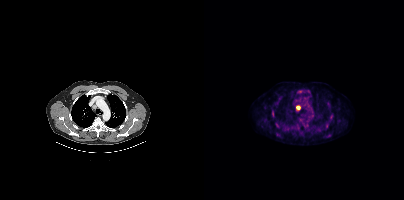
- Left: CT. Right: PSMA PET, same axial level, [18F]PSMA-1007 tracer
- slice position z = -963 mm
Findings: Coordinates are pixels of the whole 404×200 image, on the PET (right) panel. PSMA-avid tumor lesion bounding box (x1, y1, x2, y2): x1=296 y1=105 x2=300 y2=110. Small PSMA-avid foci (2 to 4 PET voxels across) near (center x, center y): (300, 91) | (327, 126).